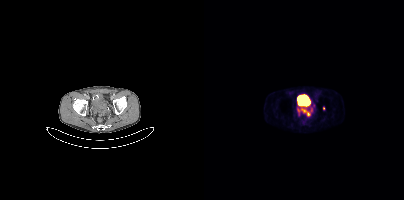
Left: CT. Right: PSMA PET, same axial level, 68Ga tracer.
Coordinates are pixels of the whole 404×200 image, on the PET (right) panel. PSMA-avid tumor lesion bounding boxes (partial; 2 more foci not listed):
| # | x0 | y0 | x1 | y1 |
|---|---|---|---|---|
| 1 | 297 | 107 | 310 | 116 |
Small PSMA-avid foci (2 to 4 PET voxels across) near (center x, center y): (323, 108); (316, 100).